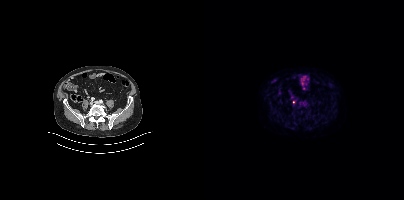
modality: PSMA PET/CT | tracer: 18F | view: axial
Coordinates are pixels of the whole 404×200 image, on the PET (right) panel. Small PSMA-avid focus (2 to 4 PET voxels across) near (center x, center y): (293, 102).